Left: CT. Right: PSMA PET, same axial level, 18F-PSMA tracer. PET matrix 256×256, 2.7 mm in-plane voxel size.
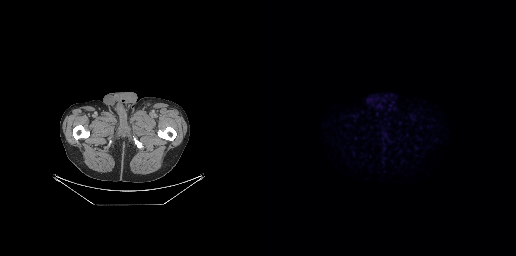
No PSMA-avid tumor lesions on this slice.